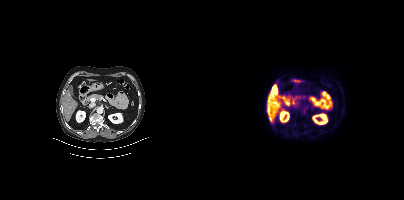
{"modality":"PSMA PET/CT","view":"axial","tracer":"[18F]PSMA-1007","image_size":[404,200],"boxes_on":"pet_panel","coord_format":"x0,y0,x1,y1","psma_avid_lesions":false}